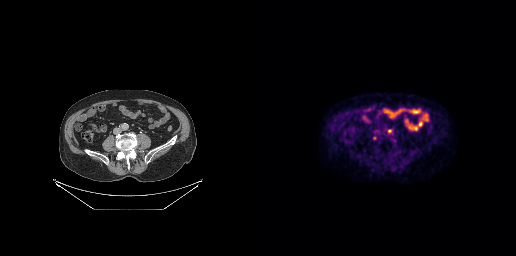
{"modality":"PSMA PET/CT","view":"axial","tracer":"18F","image_size":[516,256],"boxes_on":"pet_panel","coord_format":"x0,y0,x1,y1","lesion_bboxes":[[388,129,392,133]],"small_foci_centers":[[374,137]]}